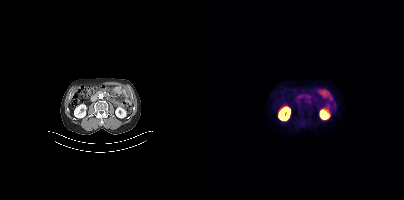
No tumor lesions annotated on this slice.